Paired axial CT (left) and PSMA PET (right), [68Ga]Ga-PSMA-11 tracer. PET matrix 200×200, 4.1 mm in-plane voxel size.
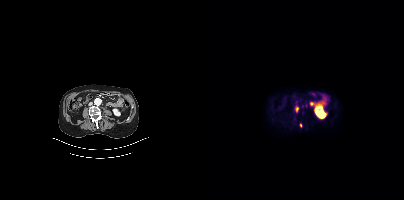
Coordinates are pixels of the whole 404×200 image, on the PET (right) panel. PSMA-avid tumor lesion bounding boxes (x0,y0,x1,y1): [296,107,298,111]; [300,123,302,127]. Small PSMA-avid focus (2 to 4 PET voxels across) near (center x, center y): (302, 106).